Any black rectangle over the head is a privacy mask, not anatomy.
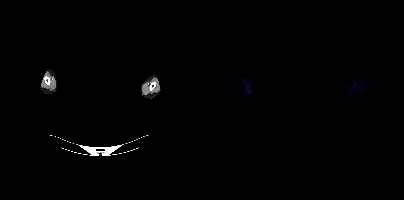
Negative for PSMA-avid disease on this slice.